- Paired axial CT (left) and PSMA PET (right), 68Ga-PSMA tracer
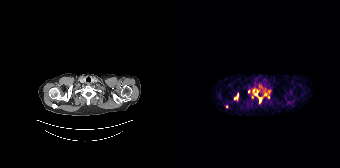
Findings: Coordinates are pixels of the whole 340×168 image, on the PET (right) panel. (showing 7 of 9 foci) PSMA-avid tumor lesion bounding boxes (x1, y1, x2, y2): x1=254 y1=90 x2=261 y2=103 / x1=234 y1=93 x2=238 y2=99. Small PSMA-avid foci (2 to 4 PET voxels across) near (center x, center y): (253, 90) / (248, 91) / (265, 94) / (268, 97) / (226, 106).